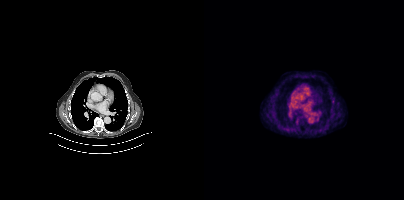
Paired axial CT (left) and PSMA PET (right), 18F-PSMA tracer. No PSMA-avid tumor lesions on this slice.